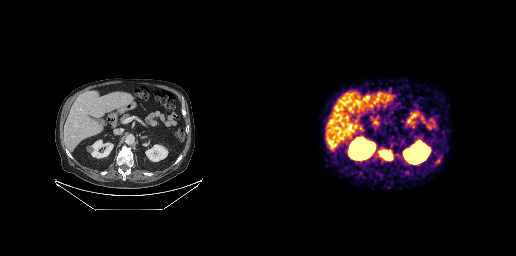
Coordinates are pixels of the whole 516×256 image, on the PET (right) panel. PSMA-avid tumor lesion bounding box (x0,y0,x1,y1): [378,149,393,160].